- Paired axial CT (left) and PSMA PET (right), 18F-PSMA tracer
- acquired on Siemens Biograph mCT Flow 20
- PET matrix 200×200, 4.1 mm in-plane voxel size
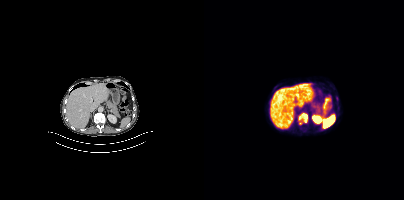
Findings: Coordinates are pixels of the whole 404×200 image, on the PET (right) panel. PSMA-avid tumor lesion bounding box (x0,y0,x1,y1): [299,113,307,122]. Small PSMA-avid focus (2 to 4 PET voxels across) near (center x, center y): (300, 123).